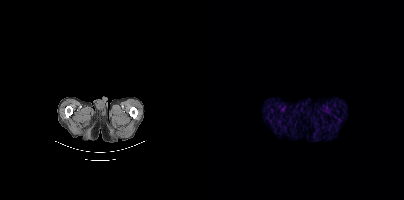
modality: PSMA PET/CT | tracer: [18F]PSMA-1007 | view: axial | PET matrix: 200×200
No PSMA-avid tumor lesions on this slice.